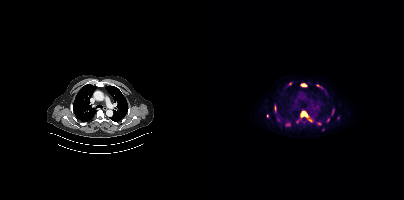
Left: CT. Right: PSMA PET, same axial level, 18F-PSMA tracer. PET matrix 200×200, 4.1 mm in-plane voxel size. Coordinates are pixels of the whole 404×200 image, on the PET (right) panel. (showing 10 of 13 foci) PSMA-avid tumor lesion bounding boxes (x0,y0,x1,y1): [301,111,308,117], [301,84,306,86], [332,109,334,114]. Small PSMA-avid foci (2 to 4 PET voxels across) near (center x, center y): (286, 125), (304, 122), (318, 85), (319, 123), (290, 83), (267, 115), (328, 119).